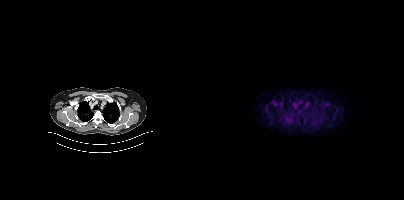
Findings: This slice has no annotated PSMA-avid lesion.
Technique: Paired axial CT (left) and PSMA PET (right), 18F tracer. acquired on Siemens Biograph mCT Flow 20.